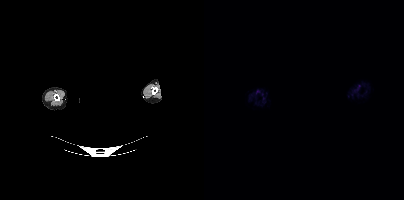
An anonymization step blacked out a rectangle over the head in this scan.
This slice has no annotated PSMA-avid lesion.